- Left: CT. Right: PSMA PET, same axial level, 18F-PSMA tracer
- PET matrix 200×200, 4.1 mm in-plane voxel size
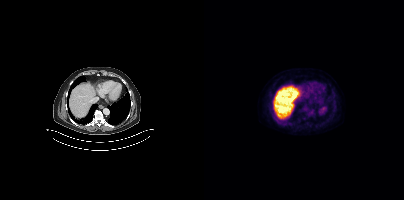
Findings: Negative for PSMA-avid disease on this slice.